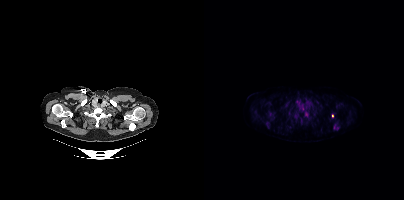
Coordinates are pixels of the whole 404×200 image, on the PET (right) panel. (showing 8 of 9 foci) PSMA-avid tumor lesion bounding boxes (x1, y1, x2, y2): x1=333 y1=124 x2=339 y2=130 | x1=305 y1=112 x2=309 y2=117 | x1=293 y1=114 x2=297 y2=117 | x1=266 y1=123 x2=270 y2=127. Small PSMA-avid foci (2 to 4 PET voxels across) near (center x, center y): (269, 114) | (301, 122) | (332, 115) | (265, 113).